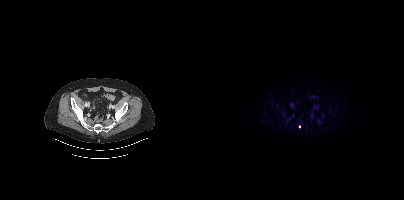
modality: PSMA PET/CT | tracer: 18F | view: axial
Coordinates are pixels of the whole 404×200 image, on the PET (right) panel. Small PSMA-avid focus (2 to 4 PET voxels across) near (center x, center y): (299, 126).